Paired axial CT (left) and PSMA PET (right), 68Ga tracer. Slice 8 of 195.
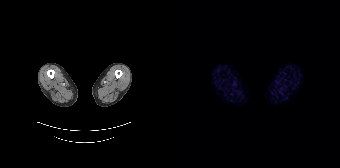
No PSMA-avid tumor lesions on this slice.